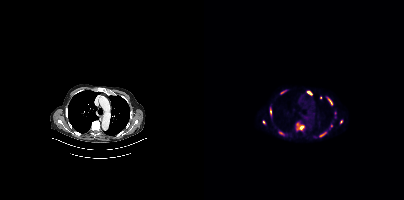
{"modality":"PSMA PET/CT","view":"axial","tracer":"68Ga-PSMA","image_size":[404,200],"boxes_on":"pet_panel","coord_format":"x0,y0,x1,y1","partial":true,"lesion_bboxes":[[296,123,304,130],[327,97,332,104],[320,132,326,136],[270,109,271,115],[279,132,283,134],[281,91,285,93]],"small_foci_centers":[[309,92],[341,121],[331,125],[263,122]]}